Left: CT. Right: PSMA PET, same axial level, 18F-PSMA tracer. PET matrix 200×200, 4.1 mm in-plane voxel size.
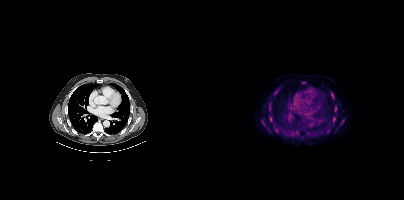
Coordinates are pixels of the whole 404×200 image, on the PET (right) panel. (showing 6 of 8 foci) PSMA-avid tumor lesion bounding boxes (x1, y1, x2, y2): x1=331 y1=93 x2=334 y2=98; x1=340 y1=119 x2=344 y2=125; x1=274 y1=91 x2=277 y2=95; x1=333 y1=117 x2=335 y2=121. Small PSMA-avid foci (2 to 4 PET voxels across) near (center x, center y): (303, 82); (335, 111).